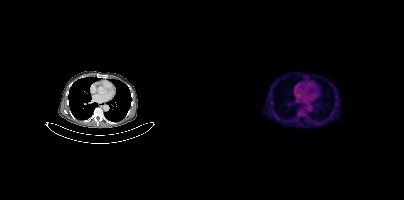
modality: PSMA PET/CT | tracer: [18F]PSMA-1007 | view: axial
No tumor lesions annotated on this slice.